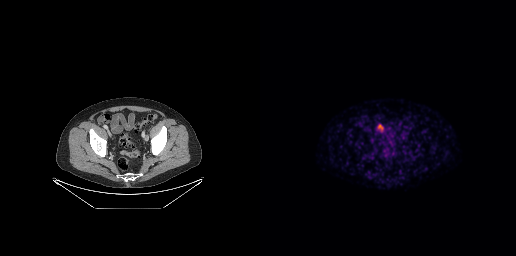
{"modality":"PSMA PET/CT","view":"axial","tracer":"68Ga","image_size":[516,256],"boxes_on":"pet_panel","coord_format":"x0,y0,x1,y1","psma_avid_lesions":false}